- Paired axial CT (left) and PSMA PET (right), [18F]PSMA-1007 tracer
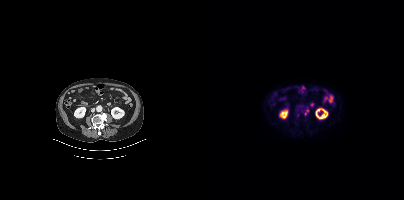
Findings: Coordinates are pixels of the whole 404×200 image, on the PET (right) panel. PSMA-avid tumor lesion bounding box (x1, y1, x2, y2): x1=304 y1=109 x2=309 y2=115.